modality: PSMA PET/CT | tracer: [18F]PSMA-1007 | view: axial | PET matrix: 256×256 | de-identification: rectangular block over head set to black
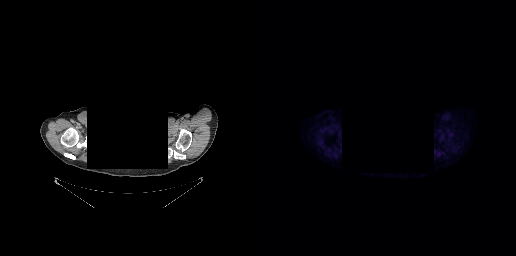
No PSMA-avid tumor lesions on this slice.